Left: CT. Right: PSMA PET, same axial level, 68Ga tracer. Slice position z = -1448 mm. PET matrix 168×168, 4.1 mm in-plane voxel size.
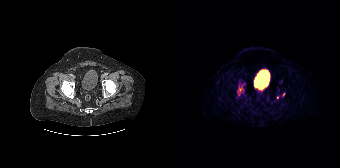
Coordinates are pixels of the whole 340×168 image, on the PET (right) panel. PSMA-avid tumor lesion bounding boxes (partial; 3 more foci not listed):
| # | x0 | y0 | x1 | y1 |
|---|---|---|---|---|
| 1 | 238 | 87 | 243 | 91 |